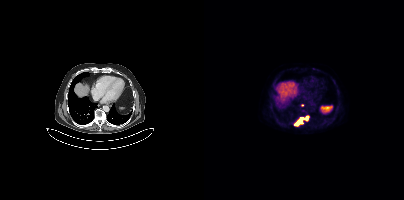
Coordinates are pixels of the whole 404×200 image, on the PET (right) panel. PSMA-avid tumor lesion bounding boxes (x1, y1, x2, y2): x1=294 y1=118 x2=303 y2=125; x1=305 y1=116 x2=308 y2=120. Small PSMA-avid focus (2 to 4 PET voxels across) near (center x, center y): (302, 105). Paired axial CT (left) and PSMA PET (right), [18F]PSMA-1007 tracer. Slice position z = -541 mm. PET matrix 200×200, 4.1 mm in-plane voxel size.